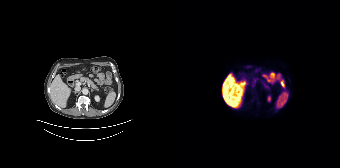
{"modality":"PSMA PET/CT","view":"axial","tracer":"18F","image_size":[340,168],"boxes_on":"pet_panel","coord_format":"x0,y0,x1,y1","psma_avid_lesions":false}